Left: CT. Right: PSMA PET, same axial level, 18F tracer. Acquired on Siemens Biograph mCT Flow 20. PET matrix 200×200, 4.1 mm in-plane voxel size.
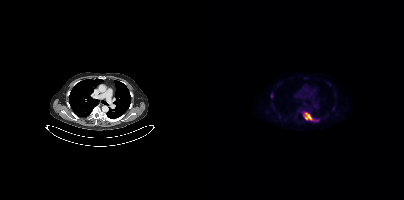
Coordinates are pixels of the whole 404×200 image, on the PET (right) panel. PSMA-avid tumor lesion bounding boxes:
| # | x0 | y0 | x1 | y1 |
|---|---|---|---|---|
| 1 | 303 | 112 | 319 | 121 |